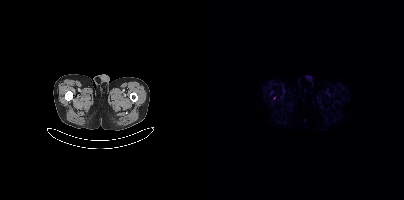
{"modality":"PSMA PET/CT","view":"axial","tracer":"[18F]PSMA-1007","image_size":[404,200],"boxes_on":"pet_panel","coord_format":"x0,y0,x1,y1","psma_avid_lesions":false}